Left: CT. Right: PSMA PET, same axial level, [18F]PSMA-1007 tracer. PET matrix 200×200, 4.1 mm in-plane voxel size.
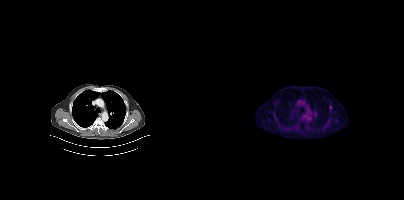
Coordinates are pixels of the whole 404×200 image, on the PET (right) panel. Small PSMA-avid focus (2 to 4 PET voxels across) near (center x, center y): (330, 107).